Two-panel axial: CT | PSMA PET, [18F]PSMA-1007 tracer. Slice position z = -544 mm. PET matrix 200×200, 4.1 mm in-plane voxel size.
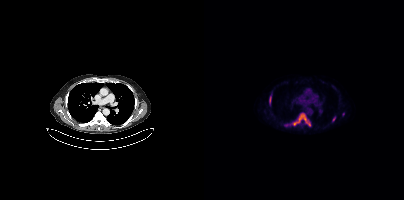
Coordinates are pixels of the whole 404×200 image, on the PET (right) panel. (showing 5 of 6 foci) PSMA-avid tumor lesion bounding boxes (x0,y0,x1,y1): [293,113,310,126] [269,96,271,104] [333,117,335,121]. Small PSMA-avid foci (2 to 4 PET voxels across) near (center x, center y): (343, 114) (284, 125).